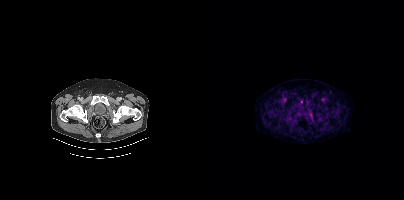
Only PSMA-avid lesion pieces thinner than 2 PET voxels on this slice (not listed). Paired axial CT (left) and PSMA PET (right), 18F-PSMA tracer. Slice 98 of 454.